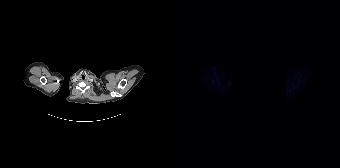
deidentification: region redacted | modality: PSMA PET/CT | tracer: 18F | view: axial
No PSMA-avid tumor lesions on this slice.